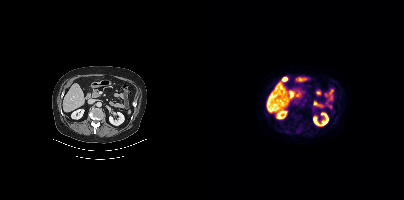
Two-panel axial: CT | PSMA PET, [18F]PSMA-1007 tracer. PET matrix 200×200, 4.1 mm in-plane voxel size. Negative for PSMA-avid disease on this slice.